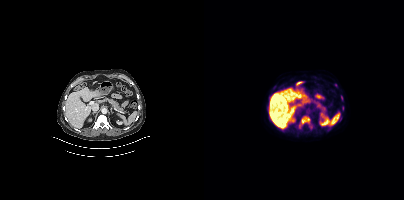
Technique: Paired axial CT (left) and PSMA PET (right), [18F]PSMA-1007 tracer. slice 193 of 395. PET matrix 200×200, 4.1 mm in-plane voxel size.
Findings: Coordinates are pixels of the whole 404×200 image, on the PET (right) panel. (showing 3 of 4 foci) PSMA-avid tumor lesion bounding boxes (x1, y1, x2, y2): x1=299 y1=116 x2=312 y2=129; x1=342 y1=106 x2=343 y2=110. Small PSMA-avid focus (2 to 4 PET voxels across) near (center x, center y): (341, 97).